Privacy masking over the head, with the pixels inside a rectangle set to black. Left: CT. Right: PSMA PET, same axial level, [68Ga]Ga-PSMA-11 tracer.
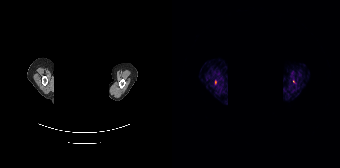
Only PSMA-avid lesion pieces thinner than 2 PET voxels on this slice (not listed).